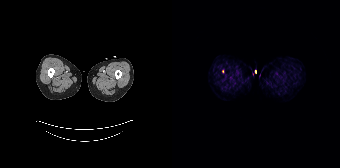
Coordinates are pixels of the whole 340×168 image, on the PET (right) panel. Small PSMA-avid focus (2 to 4 PET voxels across) near (center x, center y): (222, 71).